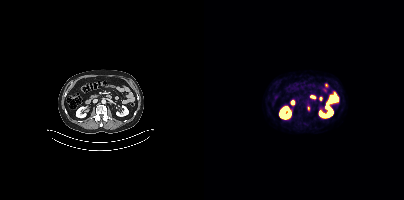
Coordinates are pixels of the whole 404×200 image, on the PET (right) panel. PSMA-avid tumor lesion bounding box (x1, y1, x2, y2): x1=307 y1=106 x2=309 y2=110.